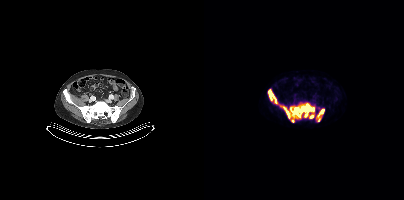
Coordinates are pixels of the whole 404×200 image, on the PET (right) panel. PSMA-avid tumor lesion bounding boxes (x1, y1, x2, y2): x1=290 y1=104 x2=314 y2=116; x1=268 y1=89 x2=277 y2=103; x1=283 y1=106 x2=289 y2=118; x1=317 y1=109 x2=324 y2=120. Small PSMA-avid foci (2 to 4 PET voxels across) near (center x, center y): (306, 115); (311, 116); (292, 121).